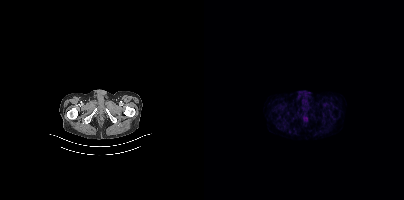
Paired axial CT (left) and PSMA PET (right), 18F tracer. Acquired on Siemens Biograph mCT Flow 20. Slice position z = -956 mm. PET matrix 200×200, 4.1 mm in-plane voxel size. No PSMA-avid tumor lesions on this slice.